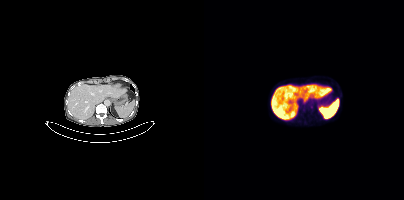
{"modality":"PSMA PET/CT","view":"axial","tracer":"18F","image_size":[404,200],"boxes_on":"pet_panel","coord_format":"x0,y0,x1,y1","psma_avid_lesions":false}